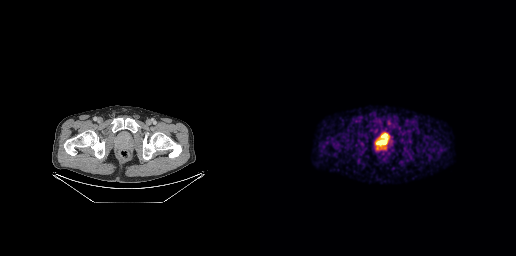
{"modality":"PSMA PET/CT","view":"axial","tracer":"[18F]PSMA-1007","image_size":[516,256],"boxes_on":"pet_panel","coord_format":"x0,y0,x1,y1","lesion_bboxes":[[375,135,388,148]]}